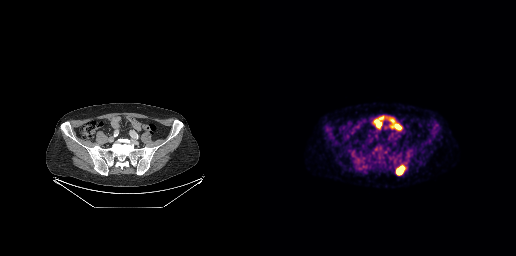
- Paired axial CT (left) and PSMA PET (right), 18F-PSMA tracer
- acquired on GE Discovery 690
- PET matrix 256×256, 2.7 mm in-plane voxel size
Findings: Coordinates are pixels of the whole 516×256 image, on the PET (right) panel. PSMA-avid tumor lesion bounding box (x0,y0,x1,y1): [396,165,405,175].